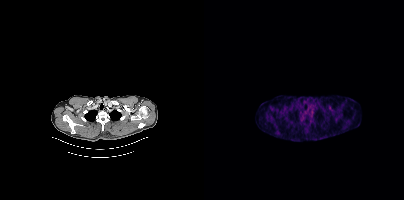
Two-panel axial: CT | PSMA PET, 18F-PSMA tracer. Slice position z = 46 mm. PET matrix 200×200, 4.1 mm in-plane voxel size. This slice has no annotated PSMA-avid lesion.